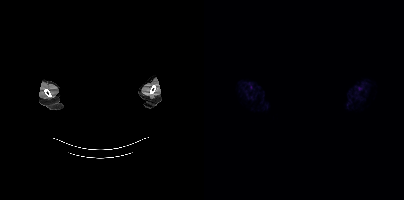
{"modality":"PSMA PET/CT","view":"axial","tracer":"[68Ga]Ga-PSMA-11","image_size":[404,200],"boxes_on":"pet_panel","coord_format":"x0,y0,x1,y1","psma_avid_lesions":false,"de-identification":"rectangular block over head set to black"}